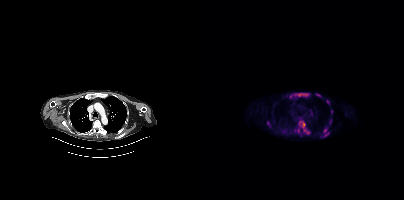
Findings: Coordinates are pixels of the whole 404×200 image, on the PET (right) panel. (showing 11 of 12 foci) PSMA-avid tumor lesion bounding boxes (x0, y0)-(x1, y1): (299, 121)-(309, 132); (297, 93)-(308, 96); (323, 128)-(329, 136); (289, 93)-(293, 98); (310, 109)-(312, 115); (316, 93)-(320, 96). Small PSMA-avid foci (2 to 4 PET voxels across) near (center x, center y): (328, 101); (331, 111); (268, 123); (298, 130); (330, 121).
Technique: Paired axial CT (left) and PSMA PET (right), 18F tracer.